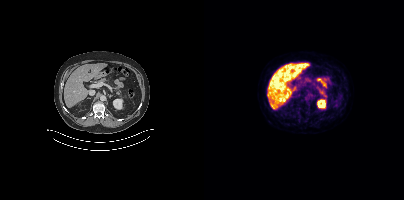
Paired axial CT (left) and PSMA PET (right), 18F tracer. PET matrix 200×200, 4.1 mm in-plane voxel size. Coordinates are pixels of the whole 404×200 image, on the PET (right) panel. Small PSMA-avid foci (2 to 4 PET voxels across) near (center x, center y): (311, 96) | (301, 100).